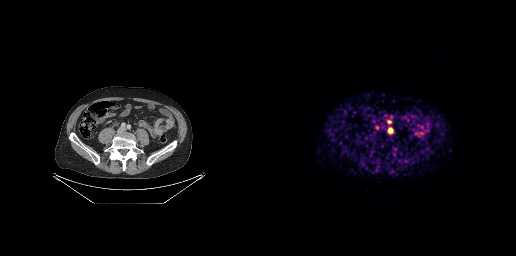
Coordinates are pixels of the whole 516×256 image, on the PET (right) panel. PSMA-avid tumor lesion bounding box (x0,y0,x1,y1): [387,120,391,123]. Small PSMA-avid foci (2 to 4 PET voxels across) near (center x, center y): (376, 127); (390, 130).